- Left: CT. Right: PSMA PET, same axial level, 18F tracer
- acquired on Siemens Biograph mCT Flow 20
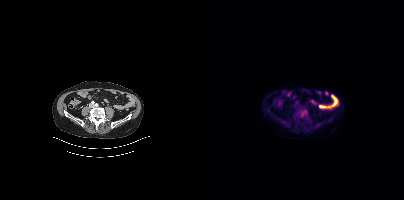
Findings: Coordinates are pixels of the whole 404×200 image, on the PET (right) panel. PSMA-avid tumor lesion bounding box (x1, y1, x2, y2): x1=298 y1=109 x2=306 y2=117.